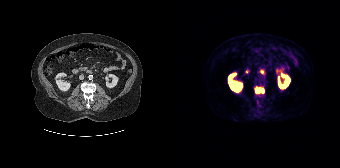
- Two-panel axial: CT | PSMA PET, [68Ga]Ga-PSMA-11 tracer
- acquired on Siemens Biograph 64-4R TruePoint
Findings: Coordinates are pixels of the whole 340×168 image, on the PET (right) panel. PSMA-avid tumor lesion bounding box (x0, y0)-(x1, y1): (255, 87)-(264, 93).